modality: PSMA PET/CT | tracer: 68Ga-PSMA | view: axial | PET matrix: 200×200
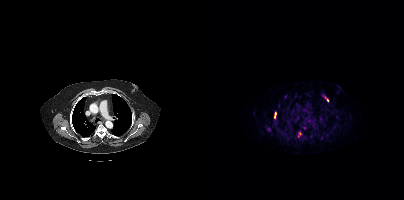
Coordinates are pixels of the whole 404×200 image, on the PET (right) panel. (showing 4 of 5 foci) PSMA-avid tumor lesion bounding boxes (x0,y0,x1,y1): [322,95,329,102], [297,131,302,137], [274,112,276,118]. Small PSMA-avid focus (2 to 4 PET voxels across) near (center x, center y): (304, 127).